Technique: Paired axial CT (left) and PSMA PET (right), 18F tracer. PET matrix 168×168, 4.1 mm in-plane voxel size.
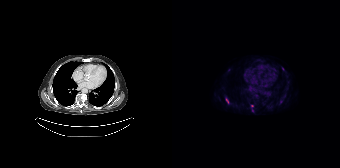
Findings: Coordinates are pixels of the whole 340×168 image, on the PET (right) panel. (showing 2 of 3 foci) Small PSMA-avid foci (2 to 4 PET voxels across) near (center x, center y): (227, 100); (280, 101).